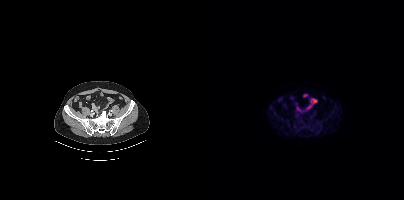
Two-panel axial: CT | PSMA PET, [18F]PSMA-1007 tracer. This slice has no annotated PSMA-avid lesion.